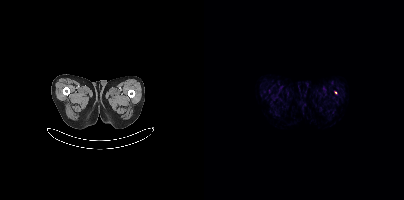
Technique: Left: CT. Right: PSMA PET, same axial level, 18F tracer.
Findings: Coordinates are pixels of the whole 404×200 image, on the PET (right) panel. Small PSMA-avid focus (2 to 4 PET voxels across) near (center x, center y): (335, 92).